Left: CT. Right: PSMA PET, same axial level, 18F-PSMA tracer. Acquired on Siemens Biograph mCT Flow 20. Slice 97 of 383.
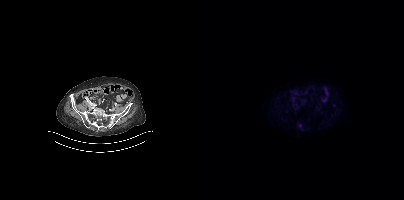
Only PSMA-avid lesion pieces thinner than 2 PET voxels on this slice (not listed).